Left: CT. Right: PSMA PET, same axial level, 68Ga tracer. Acquired on Siemens Biograph mCT Flow 20. Slice position z = -1354 mm.
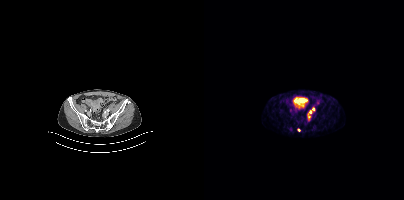
Coordinates are pixels of the whole 404×200 image, on the PET (right) panel. PSMA-avid tumor lesion bounding boxes:
| # | x0 | y0 | x1 | y1 |
|---|---|---|---|---|
| 1 | 308 | 107 | 314 | 118 |
Small PSMA-avid focus (2 to 4 PET voxels across) near (center x, center y): (298, 129).